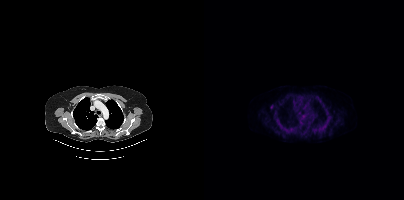
Coordinates are pixels of the whole 404×200 image, on the PET (right) panel. Small PSMA-avid focus (2 to 4 PET voxels across) near (center x, center y): (271, 106).